Left: CT. Right: PSMA PET, same axial level, [18F]PSMA-1007 tracer. Acquired on Siemens Biograph mCT Flow 20. PET matrix 200×200, 4.1 mm in-plane voxel size.
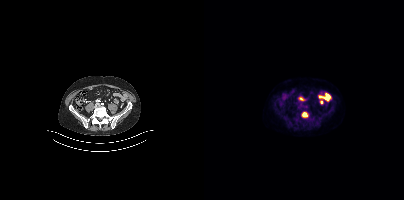
Coordinates are pixels of the whole 404×200 image, on the PET (right) panel. PSMA-avid tumor lesion bounding box (x1, y1, x2, y2): x1=302 y1=112 x2=307 y2=117.